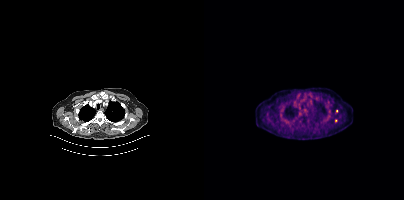
Coordinates are pixels of the whole 404×200 image, on the PET (right) panel. (showing 1 of 2 foci) Small PSMA-avid focus (2 to 4 PET voxels across) near (center x, center y): (335, 120).